Paired axial CT (left) and PSMA PET (right), [18F]PSMA-1007 tracer.
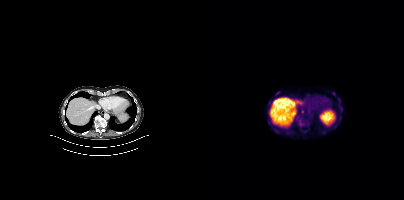
Coordinates are pixels of the whole 404×200 image, on the PET (right) panel. PSMA-avid tumor lesion bounding boxes (x1, y1, x2, y2): x1=275 y1=91 x2=280 y2=94 | x1=341 y1=106 x2=342 y2=111 | x1=301 y1=109 x2=303 y2=113. Small PSMA-avid focus (2 to 4 PET voxels across) near (center x, center y): (334, 93).